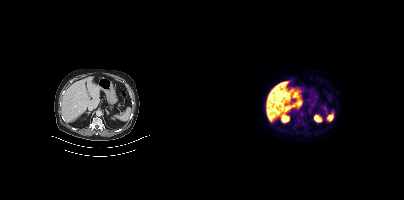
This slice has no annotated PSMA-avid lesion.